modality: PSMA PET/CT | tracer: 18F | view: axial
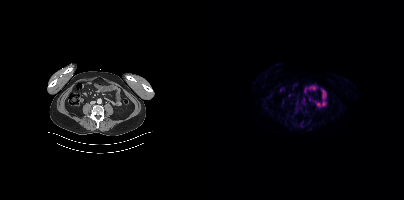
No tumor lesions annotated on this slice.